Two-panel axial: CT | PSMA PET, 68Ga-PSMA tracer. Acquired on Siemens Biograph 64-4R TruePoint. Slice position z = -880 mm.
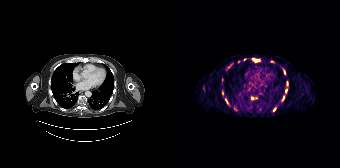
Coordinates are pixels of the whole 340×168 image, on the PET (right) panel. PSMA-avid tumor lesion bounding boxes (partial; 4 more foci not listed):
| # | x0 | y0 | x1 | y1 |
|---|---|---|---|---|
| 1 | 253 | 58 | 259 | 61 |
| 2 | 222 | 90 | 223 | 95 |
| 3 | 282 | 96 | 284 | 100 |
| 4 | 225 | 99 | 228 | 103 |
| 5 | 284 | 70 | 285 | 74 |
| 6 | 287 | 81 | 288 | 85 |
Small PSMA-avid foci (2 to 4 PET voxels across) near (center x, center y): (235, 108); (252, 98); (274, 109); (244, 59); (238, 61).